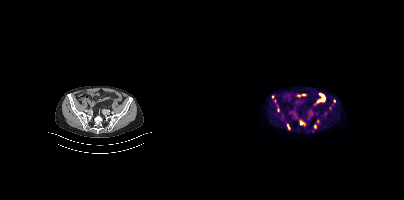
Findings: Coordinates are pixels of the whole 404×200 image, on the PET (right) panel. (showing 7 of 10 foci) PSMA-avid tumor lesion bounding box (x0,y0,x1,y1): [300,121,304,124]. Small PSMA-avid foci (2 to 4 PET voxels across) near (center x, center y): (334, 100), (315, 126), (289, 128), (272, 97), (278, 110), (324, 100).
Technique: Left: CT. Right: PSMA PET, same axial level, 18F tracer.